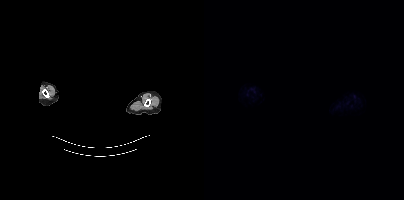
Findings: This slice has no annotated PSMA-avid lesion.
- head region blanked for anonymization (face removed)
- Paired axial CT (left) and PSMA PET (right), [18F]PSMA-1007 tracer
- slice 424 of 444